modality: PSMA PET/CT | tracer: 18F-PSMA | view: axial
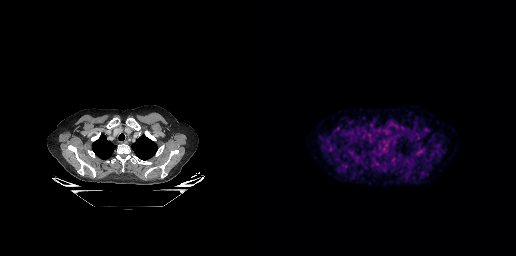
No tumor lesions annotated on this slice.